Two-panel axial: CT | PSMA PET, 18F tracer. Slice 214 of 367.
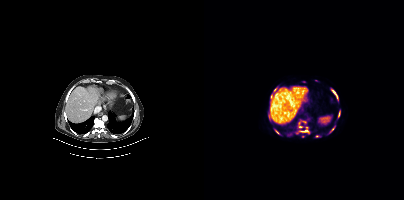
Coordinates are pixels of the whole 404×200 image, on the PET (right) panel. PSMA-avid tumor lesion bounding boxes (partial; 3 more foci not listed):
| # | x0 | y0 | x1 | y1 |
|---|---|---|---|---|
| 1 | 332 | 90 | 337 | 98 |
| 2 | 300 | 130 | 308 | 132 |
Small PSMA-avid foci (2 to 4 PET voxels across) near (center x, center y): (275, 89); (300, 126); (332, 129); (277, 132).